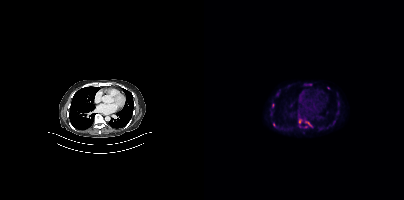
Left: CT. Right: PSMA PET, same axial level, 18F tracer. PET matrix 200×200, 4.1 mm in-plane voxel size. Coordinates are pixels of the whole 404×200 image, on the PET (right) panel. (showing 4 of 6 foci) PSMA-avid tumor lesion bounding box (x0, y0)-(x1, y1): (305, 121)-(310, 125). Small PSMA-avid foci (2 to 4 PET voxels across) near (center x, center y): (274, 124) / (300, 121) / (305, 126).